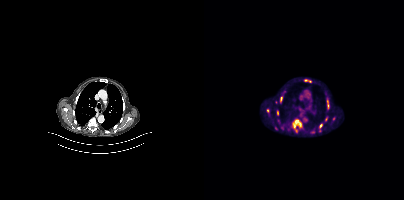
{"modality":"PSMA PET/CT","view":"axial","tracer":"18F-PSMA","image_size":[404,200],"boxes_on":"pet_panel","coord_format":"x0,y0,x1,y1","partial":true,"lesion_bboxes":[[292,119,301,129],[281,90,286,97],[327,102,329,108],[310,130,314,133],[266,109,269,113],[277,110,278,115],[275,126,277,130]],"small_foci_centers":[[280,102],[278,120]]}